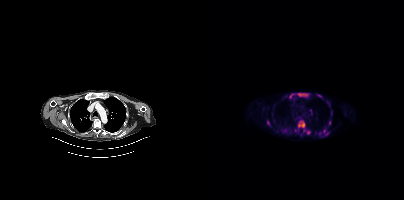
Coordinates are pixels of the whole 404×200 image, on the PET (right) panel. (showing 10 of 11 foci) PSMA-avid tumor lesion bounding boxes (x1, y1, x2, y2): x1=298 y1=119 x2=310 y2=133 / x1=297 y1=93 x2=309 y2=97 / x1=289 y1=93 x2=293 y2=99 / x1=323 y1=129 x2=329 y2=135 / x1=309 y1=109 x2=312 y2=115 / x1=317 y1=94 x2=321 y2=97. Small PSMA-avid foci (2 to 4 PET voxels across) near (center x, center y): (268, 122) / (329, 122) / (320, 133) / (331, 112). Paired axial CT (left) and PSMA PET (right), 18F tracer. Slice 320 of 415. PET matrix 200×200, 4.1 mm in-plane voxel size.